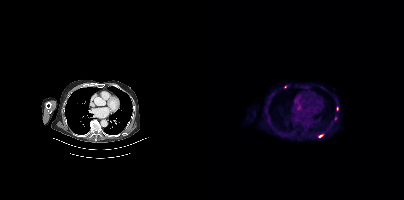
- Two-panel axial: CT | PSMA PET, 18F-PSMA tracer
- acquired on Siemens Biograph mCT Flow 20
Findings: Coordinates are pixels of the whole 404×200 image, on the PET (right) panel. Small PSMA-avid foci (2 to 4 PET voxels across) near (center x, center y): (320, 136); (337, 108); (272, 94); (285, 86); (335, 118).